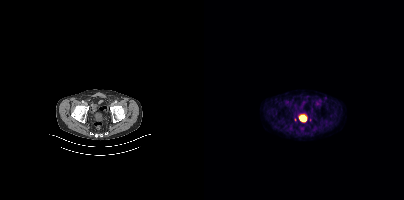
{"modality":"PSMA PET/CT","view":"axial","tracer":"18F-PSMA","image_size":[404,200],"boxes_on":"pet_panel","coord_format":"x0,y0,x1,y1","psma_avid_lesions":false}